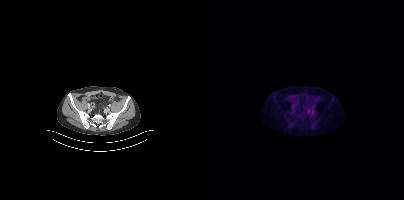
Technique: Paired axial CT (left) and PSMA PET (right), [18F]PSMA-1007 tracer. PET matrix 200×200, 4.1 mm in-plane voxel size.
Findings: Only PSMA-avid lesion pieces thinner than 2 PET voxels on this slice (not listed).